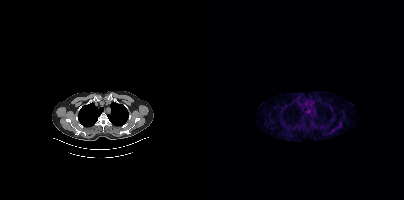
Left: CT. Right: PSMA PET, same axial level, 68Ga tracer. Slice 309 of 409. No PSMA-avid tumor lesions on this slice.